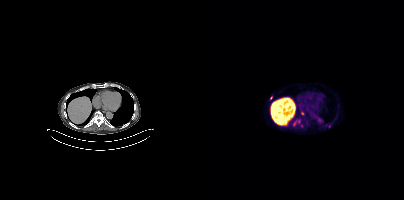
Left: CT. Right: PSMA PET, same axial level, [18F]PSMA-1007 tracer. Acquired on Siemens Biograph mCT Flow 20. Slice position z = -628 mm. PET matrix 200×200, 4.1 mm in-plane voxel size.
Coordinates are pixels of the whole 404×200 image, on the PET (right) panel. PSMA-avid tumor lesion bounding boxes (partial; 1 more focus not listed):
| # | x0 | y0 | x1 | y1 |
|---|---|---|---|---|
| 1 | 292 | 121 | 297 | 126 |
| 2 | 299 | 124 | 303 | 127 |
Small PSMA-avid foci (2 to 4 PET voxels across) near (center x, center y): (302, 113); (271, 98); (329, 126).